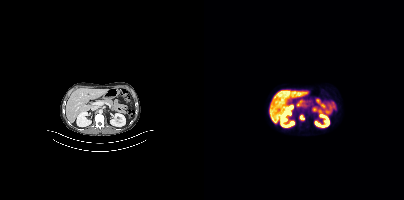
{"modality":"PSMA PET/CT","view":"axial","tracer":"[18F]PSMA-1007","image_size":[404,200],"boxes_on":"pet_panel","coord_format":"x0,y0,x1,y1","lesion_bboxes":[[299,115,304,120]]}